Technique: Paired axial CT (left) and PSMA PET (right), 18F-PSMA tracer. PET matrix 200×200, 4.1 mm in-plane voxel size.
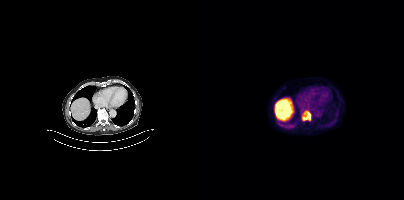
Findings: Coordinates are pixels of the whole 404×200 image, on the PET (right) panel. PSMA-avid tumor lesion bounding box (x0, y0)-(x1, y1): (302, 110)-(311, 120).